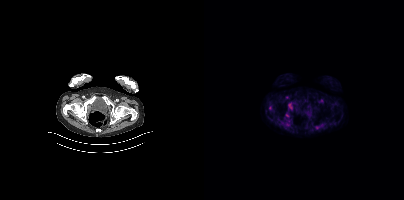
Coordinates are pixels of the whole 404×200 image, on the PET (right) panel. Small PSMA-avid focus (2 to 4 PET voxels across) near (center x, center y): (287, 115).
modality: PSMA PET/CT | tracer: 18F-PSMA | view: axial | PET matrix: 200×200